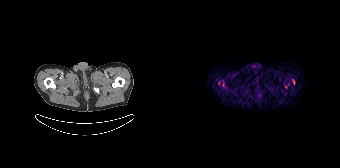
Only PSMA-avid lesion pieces thinner than 2 PET voxels on this slice (not listed).